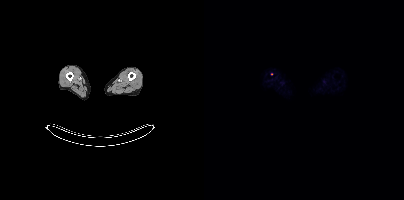
Only PSMA-avid lesion pieces thinner than 2 PET voxels on this slice (not listed). Paired axial CT (left) and PSMA PET (right), 18F tracer. Slice position z = -1225 mm.